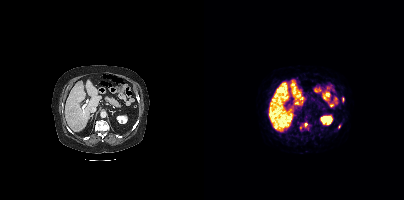
Coordinates are pixels of the whole 404×200 image, on the PET (right) panel. (showing 3 of 4 foci) PSMA-avid tumor lesion bounding boxes (x0,y0,x1,y1): [304,123,307,127] [342,97,344,101]. Small PSMA-avid focus (2 to 4 PET voxels across) near (center x, center y): (339, 126).